Two-panel axial: CT | PSMA PET, [18F]PSMA-1007 tracer. Slice position z = -1066 mm. PET matrix 200×200, 4.1 mm in-plane voxel size.
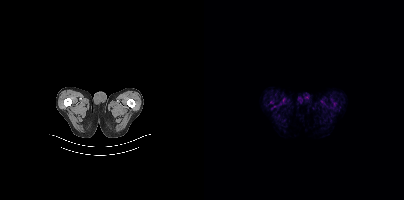
Negative for PSMA-avid disease on this slice.